- Left: CT. Right: PSMA PET, same axial level, 68Ga tracer
- acquired on GE Discovery 690
- slice position z = -863 mm
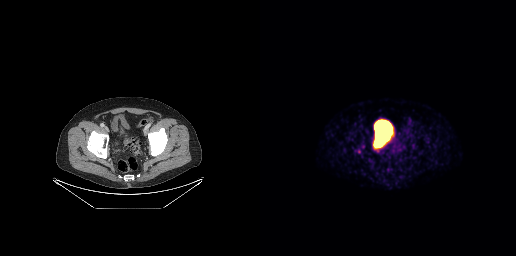
Findings: Negative for PSMA-avid disease on this slice.